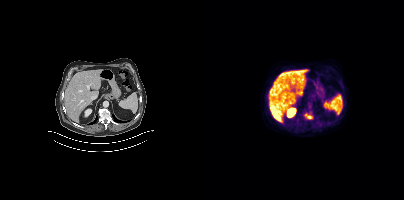
- Left: CT. Right: PSMA PET, same axial level, 18F tracer
- acquired on Siemens Biograph mCT Flow 20
- PET matrix 200×200, 4.1 mm in-plane voxel size
Findings: Coordinates are pixels of the whole 404×200 image, on the PET (right) panel. PSMA-avid tumor lesion bounding box (x1, y1, x2, y2): x1=304 y1=113 x2=312 y2=119.